Two-panel axial: CT | PSMA PET, 68Ga tracer. Slice position z = -1188 mm.
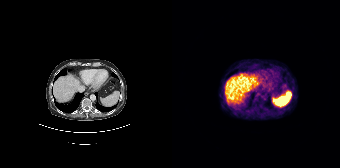
This slice has no annotated PSMA-avid lesion.